Facial anatomy redacted by setting a rectangular region of the head to black. Paired axial CT (left) and PSMA PET (right), 68Ga tracer. Slice position z = -203 mm.
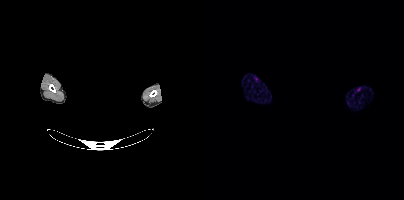
No PSMA-avid tumor lesions on this slice.